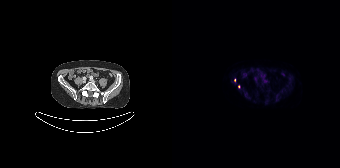
modality: PSMA PET/CT | tracer: 18F-PSMA | view: axial
Coordinates are pixels of the whole 340×168 image, on the PET (right) panel. (showing 1 of 2 foci) Small PSMA-avid focus (2 to 4 PET voxels across) near (center x, center y): (238, 86).